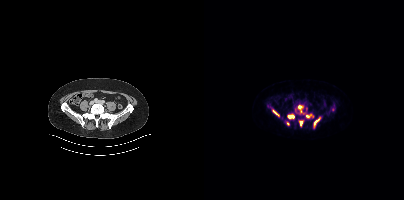
Left: CT. Right: PSMA PET, same axial level, 18F-PSMA tracer.
Coordinates are pixels of the whole 404×200 image, on the PET (right) panel. PSMA-avid tumor lesion bounding boxes (partial; 1 more focus not listed):
| # | x0 | y0 | x1 | y1 |
|---|---|---|---|---|
| 1 | 287 | 114 | 294 | 118 |
| 2 | 314 | 117 | 320 | 125 |
| 3 | 273 | 110 | 279 | 115 |
| 4 | 300 | 121 | 302 | 125 |
Small PSMA-avid foci (2 to 4 PET voxels across) near (center x, center y): (299, 106); (307, 116); (288, 123).